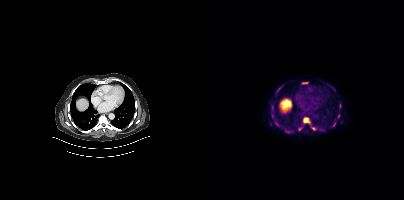
Coordinates are pixels of the whole 404×200 image, on the PET (right) panel. (showing 14 of 16 foci) PSMA-avid tumor lesion bounding boxes (x0,y0,x1,y1): [303,117,310,124]; [271,104,274,114]; [275,121,280,126]; [276,87,281,92]; [332,121,336,127]; [330,86,335,91]; [272,115,275,119]; [302,82,307,84]; [339,104,341,108]. Small PSMA-avid foci (2 to 4 PET voxels across) near (center x, center y): (299, 128); (313, 128); (338, 116); (324, 130); (289, 131).